Technique: Paired axial CT (left) and PSMA PET (right), 18F tracer. acquired on Siemens Biograph mCT Flow 20. PET matrix 200×200, 4.1 mm in-plane voxel size.
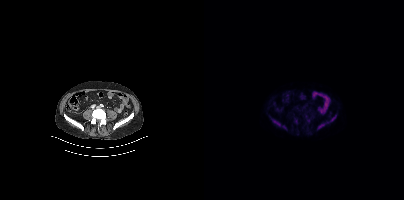
Findings: Coordinates are pixels of the whole 404×200 image, on the PET (right) panel. PSMA-avid tumor lesion bounding boxes (x0, y0)-(x1, y1): (272, 119)-(280, 126); (317, 123)-(325, 129); (330, 115)-(336, 121); (282, 125)-(286, 129). Small PSMA-avid focus (2 to 4 PET voxels across) near (center x, center y): (327, 122).